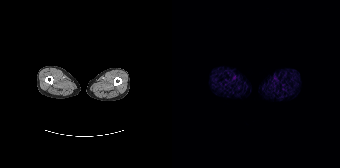
{"modality":"PSMA PET/CT","view":"axial","tracer":"68Ga-PSMA","image_size":[340,168],"boxes_on":"pet_panel","coord_format":"x0,y0,x1,y1","psma_avid_lesions":false}